De-identified by setting a box covering the face to black before release.
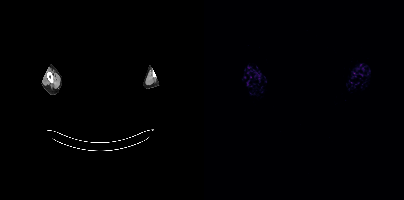
This slice has no annotated PSMA-avid lesion.